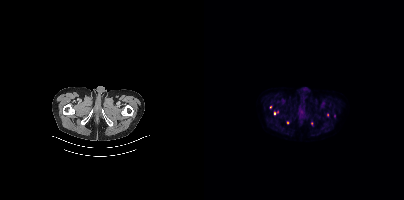
Findings: Coordinates are pixels of the whole 404×200 image, on the PET (right) panel. (showing 4 of 5 foci) Small PSMA-avid foci (2 to 4 PET voxels across) near (center x, center y): (274, 113); (311, 123); (270, 107); (327, 114).
Technique: Left: CT. Right: PSMA PET, same axial level, 18F-PSMA tracer. acquired on Siemens Biograph mCT Flow 20.